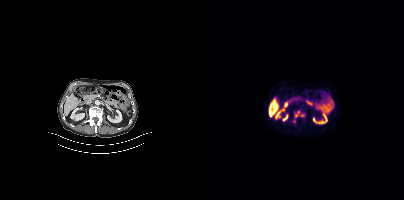
Coordinates are pixels of the whole 404×200 image, on the PET (right) panel. PSMA-avid tumor lesion bounding box (x0,y0,x1,y1): [294,110,304,117]. Small PSMA-avid focus (2 to 4 PET voxels across) near (center x, center y): (294, 121).